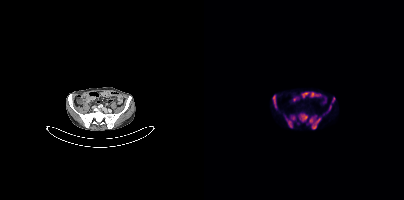
Coordinates are pixels of the whole 404×200 image, on the PET (right) panel. PSMA-avid tumor lesion bounding boxes:
| # | x0 | y0 | x1 | y1 |
|---|---|---|---|---|
| 1 | 285 | 115 | 295 | 127 |
| 2 | 299 | 114 | 307 | 121 |
| 3 | 312 | 118 | 320 | 128 |
| 4 | 273 | 95 | 276 | 107 |
| 5 | 309 | 118 | 313 | 122 |
| 6 | 332 | 97 | 335 | 102 |
| 7 | 328 | 105 | 331 | 110 |
Two-panel axial: CT | PSMA PET, [18F]PSMA-1007 tracer. Slice 102 of 354.